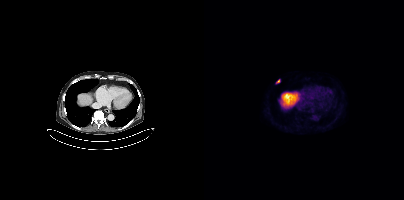
Coordinates are pixels of the whole 404×200 image, on the PET (right) panel. PSMA-avid tumor lesion bounding box (x0,y0,x1,y1): [275,79,280,83].